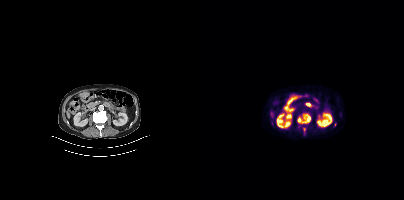
{"modality":"PSMA PET/CT","view":"axial","tracer":"[18F]PSMA-1007","image_size":[404,200],"boxes_on":"pet_panel","coord_format":"x0,y0,x1,y1","lesion_bboxes":[[297,113,311,123]],"small_foci_centers":[[304,129]]}